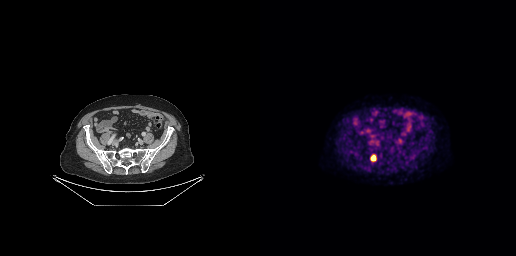
Coordinates are pixels of the whole 516×256 image, on the PET (right) panel. PSMA-avid tumor lesion bounding box (x0, y0)-(x1, y1): (371, 155)-(375, 160).